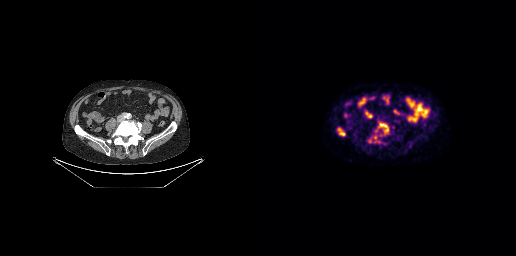
Left: CT. Right: PSMA PET, same axial level, [18F]PSMA-1007 tracer. Slice 107 of 263.
Coordinates are pixels of the whole 516×256 image, on the PET (right) panel. PSMA-avid tumor lesion bounding boxes:
| # | x0 | y0 | x1 | y1 |
|---|---|---|---|---|
| 1 | 378 | 122 | 388 | 133 |
| 2 | 338 | 128 | 345 | 135 |
Small PSMA-avid foci (2 to 4 PET voxels across) near (center x, center y): (375, 137); (369, 141).